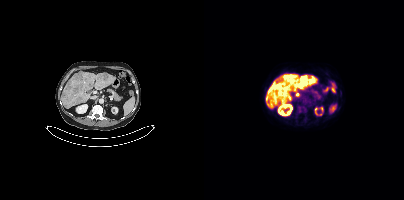
{"image_size":[404,200],"boxes_on":"pet_panel","coord_format":"x0,y0,x1,y1","lesion_bboxes":[[275,82,280,89],[301,75,306,80]],"small_foci_centers":[[297,94]],"modality":"PSMA PET/CT","view":"axial","tracer":"18F"}